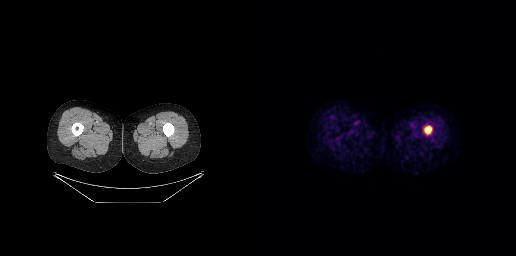
Coordinates are pixels of the whole 516×256 image, on the PET (right) panel. PSMA-avid tumor lesion bounding box (x0, y0)-(x1, y1): (425, 126)-(431, 133). Two-panel axial: CT | PSMA PET, 68Ga-PSMA tracer. PET matrix 256×256, 2.7 mm in-plane voxel size.